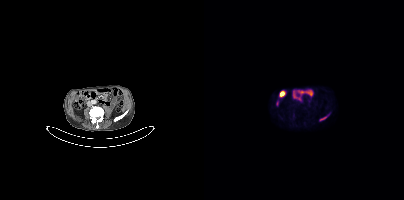
Coordinates are pixels of the whole 404×200 image, on the PET (right) panel. PSMA-avid tumor lesion bounding box (x0, y0)-(x1, y1): (320, 116)-(327, 120).